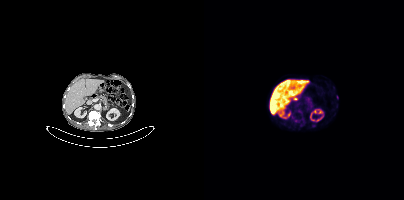
No tumor lesions annotated on this slice.